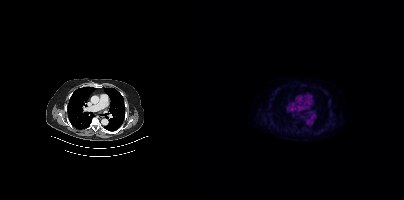
- Left: CT. Right: PSMA PET, same axial level, [18F]PSMA-1007 tracer
- acquired on Siemens Biograph mCT Flow 20
- slice position z = -390 mm
Findings: No PSMA-avid tumor lesions on this slice.